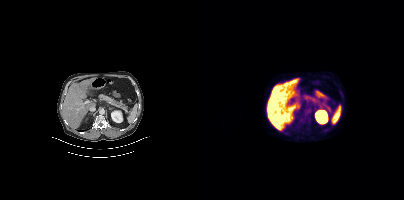
This slice has no annotated PSMA-avid lesion.